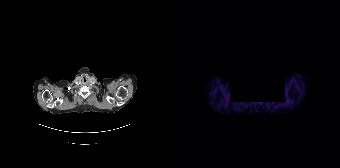
{"image_size":[340,168],"boxes_on":"pet_panel","coord_format":"x0,y0,x1,y1","psma_avid_lesions":false,"deidentification":"black rectangle is a privacy mask","modality":"PSMA PET/CT","view":"axial","tracer":"68Ga-PSMA"}